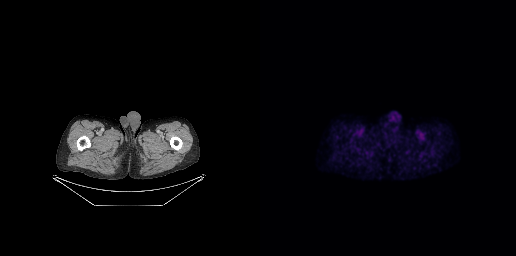
- Left: CT. Right: PSMA PET, same axial level, [18F]PSMA-1007 tracer
- acquired on GE Discovery 690
- slice position z = -948 mm
Findings: No PSMA-avid tumor lesions on this slice.